- any black rectangle over the head is a privacy mask, not anatomy
- Left: CT. Right: PSMA PET, same axial level, 18F-PSMA tracer
- PET matrix 200×200, 4.1 mm in-plane voxel size
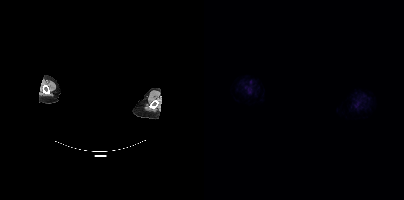
Findings: This slice has no annotated PSMA-avid lesion.